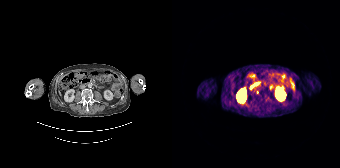
Technique: Paired axial CT (left) and PSMA PET (right), 68Ga-PSMA tracer. slice position z = -494 mm. PET matrix 168×168, 4.1 mm in-plane voxel size.
Findings: Coordinates are pixels of the whole 340×168 image, on the PET (right) panel. Small PSMA-avid focus (2 to 4 PET voxels across) near (center x, center y): (257, 92).